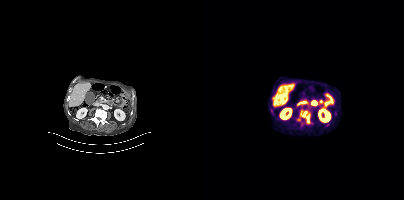
Findings: Coordinates are pixels of the whole 404×200 image, on the PET (right) panel. PSMA-avid tumor lesion bounding box (x0, y0)-(x1, y1): (295, 113)-(310, 126).
Technique: Two-panel axial: CT | PSMA PET, 18F-PSMA tracer. acquired on Siemens Biograph mCT Flow 20. slice 156 of 367. PET matrix 200×200, 4.1 mm in-plane voxel size.